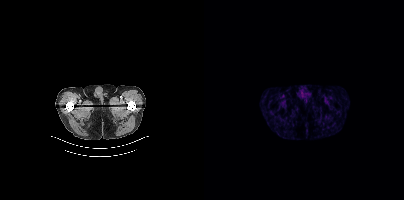
Technique: Paired axial CT (left) and PSMA PET (right), 68Ga-PSMA tracer. slice position z = -1750 mm. PET matrix 200×200, 4.1 mm in-plane voxel size.
Findings: No tumor lesions annotated on this slice.